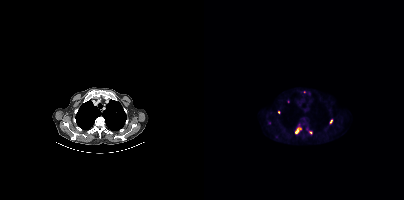
Coordinates are pixels of the whole 404×200 image, on the PET (right) panel. (showing 5 of 7 foci) PSMA-avid tumor lesion bounding box (x1, y1, x2, y2): x1=295 y1=127 x2=301 y2=133. Small PSMA-avid foci (2 to 4 PET voxels across) near (center x, center y): (331, 121); (310, 132); (278, 112); (304, 91).